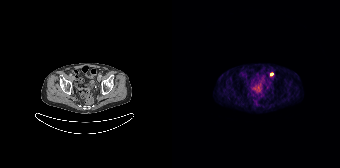
modality: PSMA PET/CT | tracer: 68Ga-PSMA | view: axial
Coordinates are pixels of the whole 340×168 image, on the PET (right) panel. Small PSMA-avid focus (2 to 4 PET voxels across) near (center x, center y): (271, 74).